- Left: CT. Right: PSMA PET, same axial level, [68Ga]Ga-PSMA-11 tracer
- acquired on Siemens Biograph 64-4R TruePoint
- slice 84 of 195
- PET matrix 168×168, 4.1 mm in-plane voxel size
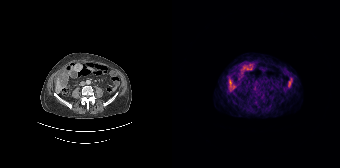
Findings: Coordinates are pixels of the whole 340×168 image, on the PET (right) panel. (showing 2 of 3 foci) PSMA-avid tumor lesion bounding boxes (x0, y0)-(x1, y1): (229, 80)-(234, 86) / (242, 66)-(248, 69).